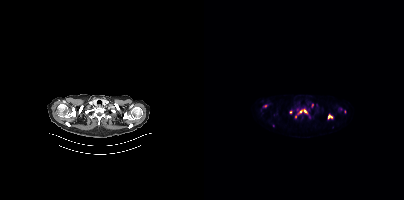
- Paired axial CT (left) and PSMA PET (right), 18F-PSMA tracer
- acquired on Siemens Biograph mCT Flow 20
- slice 327 of 403
- PET matrix 200×200, 4.1 mm in-plane voxel size
Findings: Coordinates are pixels of the whole 404×200 image, on the PET (right) panel. (showing 5 of 6 foci) PSMA-avid tumor lesion bounding boxes (x0,y0,x1,y1): [300,109,306,112], [328,115,332,118]. Small PSMA-avid foci (2 to 4 PET voxels across) near (center x, center y): (344, 111), (265, 105), (290, 111).